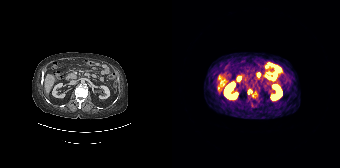
Technique: Two-panel axial: CT | PSMA PET, [68Ga]Ga-PSMA-11 tracer.
Findings: Coordinates are pixels of the whole 340×168 image, on the PET (right) panel. (showing 1 of 3 foci) Small PSMA-avid focus (2 to 4 PET voxels across) near (center x, center y): (248, 92).